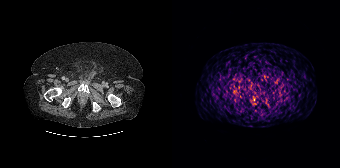
Coordinates are pixels of the whole 340×168 image, on the PET (right) panel. (showing 1 of 2 foci) Small PSMA-avid focus (2 to 4 PET voxels across) near (center x, center y): (253, 89).